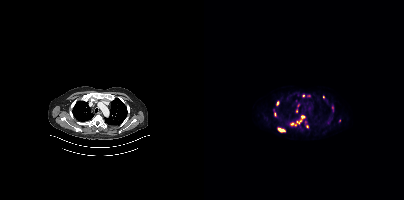
- Two-panel axial: CT | PSMA PET, [18F]PSMA-1007 tracer
- acquired on Siemens Biograph mCT Flow 20
Findings: Coordinates are pixels of the whole 404×200 image, on the PET (right) panel. (showing 9 of 12 foci) PSMA-avid tumor lesion bounding boxes (x1, y1, x2, y2): x1=290 y1=115 x2=305 y2=125; x1=278 y1=127 x2=285 y2=132; x1=331 y1=105 x2=333 y2=110; x1=323 y1=95 x2=325 y2=99; x1=276 y1=101 x2=278 y2=105. Small PSMA-avid foci (2 to 4 PET voxels across) near (center x, center y): (275, 114); (307, 126); (296, 111); (303, 95).